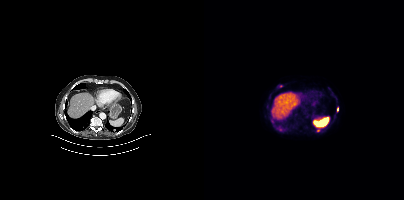
- Paired axial CT (left) and PSMA PET (right), 18F-PSMA tracer
- acquired on Siemens Biograph mCT Flow 20
- slice position z = -558 mm
- PET matrix 200×200, 4.1 mm in-plane voxel size
Findings: Coordinates are pixels of the whole 404×200 image, on the PET (right) panel. Small PSMA-avid foci (2 to 4 PET voxels across) near (center x, center y): (281, 86) / (337, 109) / (318, 130) / (280, 129).